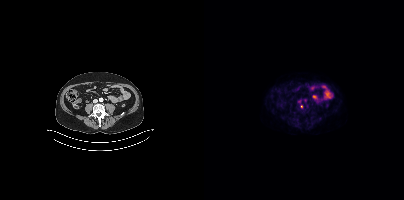
Coordinates are pixels of the whole 404×200 image, on the PET (right) panel. Small PSMA-avid focus (2 to 4 PET voxels across) near (center x, center y): (301, 106).